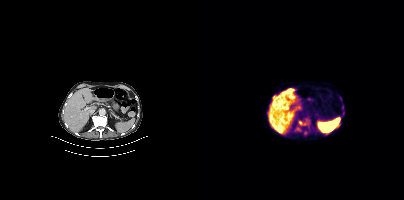
modality: PSMA PET/CT | tracer: [18F]PSMA-1007 | view: axial | PET matrix: 200×200
Coordinates are pixels of the whole 404×200 image, on the PET (right) panel. PSMA-avid tumor lesion bounding box (x0,y0,x1,y1): [299,121,305,125]. Small PSMA-avid focus (2 to 4 PET voxels across) near (center x, center y): (297, 128).